Two-panel axial: CT | PSMA PET, 18F-PSMA tracer. PET matrix 200×200, 4.1 mm in-plane voxel size.
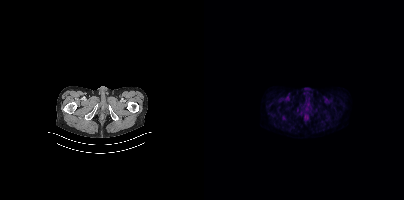
No PSMA-avid tumor lesions on this slice.